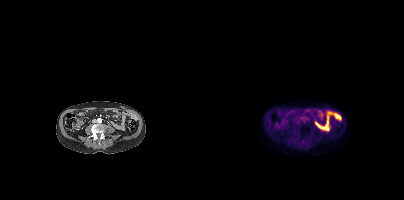
Only PSMA-avid lesion pieces thinner than 2 PET voxels on this slice (not listed).